Two-panel axial: CT | PSMA PET, 68Ga-PSMA tracer.
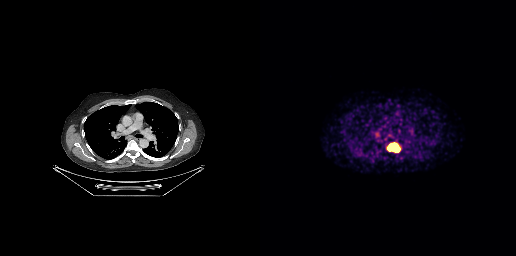
Coordinates are pixels of the whole 516×256 image, on the PET (right) panel. PSMA-avid tumor lesion bounding boxes:
| # | x0 | y0 | x1 | y1 |
|---|---|---|---|---|
| 1 | 386 | 142 | 400 | 152 |